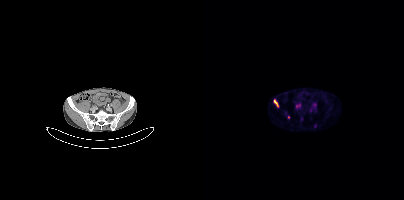
Coordinates are pixels of the whole 404×200 image, on the PET (right) panel. (showing 3 of 4 foci) PSMA-avid tumor lesion bounding boxes (x0,y0,x1,y1): [296,103,300,108]; [274,100,278,106]. Small PSMA-avid focus (2 to 4 PET voxels across) near (center x, center y): (288, 117).